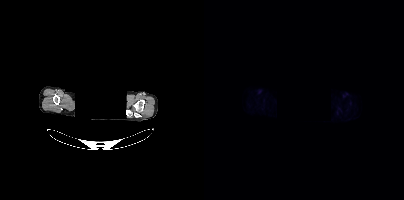
- Left: CT. Right: PSMA PET, same axial level, 18F-PSMA tracer
- PET matrix 200×200, 4.1 mm in-plane voxel size
- de-identified by setting a box covering the face to black before release
Findings: No tumor lesions annotated on this slice.